- Left: CT. Right: PSMA PET, same axial level, [18F]PSMA-1007 tracer
- slice position z = -224 mm
- PET matrix 200×200, 4.1 mm in-plane voxel size
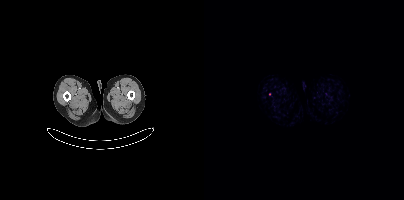
Findings: Coordinates are pixels of the whole 404×200 image, on the PET (right) panel. Small PSMA-avid focus (2 to 4 PET voxels across) near (center x, center y): (269, 93).